modality: PSMA PET/CT | tracer: 18F | view: axial
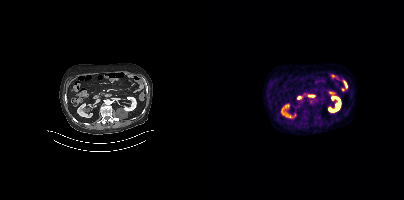
This slice has no annotated PSMA-avid lesion.